modality: PSMA PET/CT | tracer: 18F-PSMA | view: axial | PET matrix: 256×256
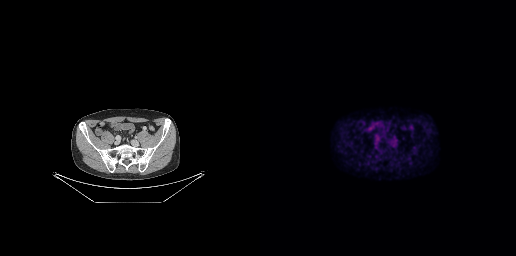
This slice has no annotated PSMA-avid lesion.